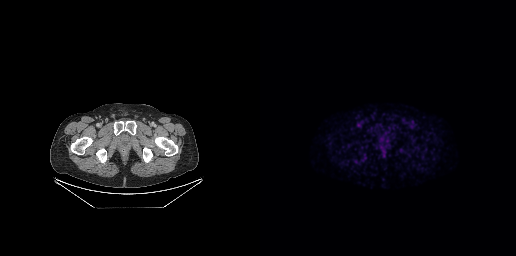
Coordinates are pixels of the whole 516×256 image, on the PET (right) panel. PSMA-avid tumor lesion bounding box (x0,y0,x1,y1): [402,119,406,122]. Left: CT. Right: PSMA PET, same axial level, [18F]PSMA-1007 tracer. Slice 45 of 263. PET matrix 256×256, 2.7 mm in-plane voxel size.